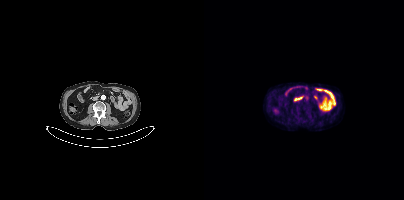
Paired axial CT (left) and PSMA PET (right), 18F-PSMA tracer. Acquired on Siemens Biograph mCT Flow 20. No PSMA-avid tumor lesions on this slice.